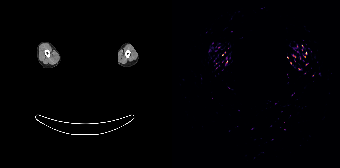
Face de-identified by blanking a block of the head.
No PSMA-avid tumor lesions on this slice.